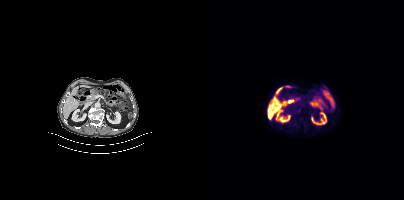
modality: PSMA PET/CT | tracer: [18F]PSMA-1007 | view: axial | PET matrix: 200×200
Only PSMA-avid lesion pieces thinner than 2 PET voxels on this slice (not listed).